Paired axial CT (left) and PSMA PET (right), [18F]PSMA-1007 tracer. Acquired on Siemens Biograph mCT Flow 20. Slice position z = -440 mm.
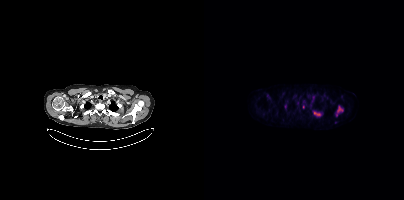
Coordinates are pixels of the whole 404×200 image, on the PET (right) panel. PSMA-avid tumor lesion bounding boxes (partial; 1 more focus not listed):
| # | x0 | y0 | x1 | y1 |
|---|---|---|---|---|
| 1 | 336 | 106 | 343 | 116 |
| 2 | 314 | 111 | 321 | 116 |
Small PSMA-avid focus (2 to 4 PET voxels across) near (center x, center y): (285, 106).